Two-panel axial: CT | PSMA PET, 18F tracer. Acquired on Siemens Biograph mCT Flow 20. PET matrix 200×200, 4.1 mm in-plane voxel size.
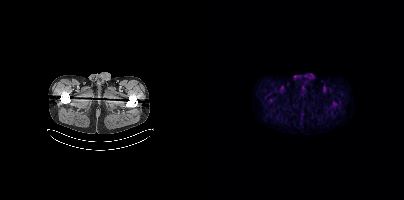
No PSMA-avid tumor lesions on this slice.